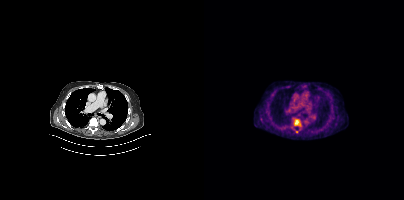
Two-panel axial: CT | PSMA PET, 18F tracer. Coordinates are pixels of the whole 404×200 image, on the PET (right) panel. Small PSMA-avid focus (2 to 4 PET voxels across) near (center x, center y): (296, 121).